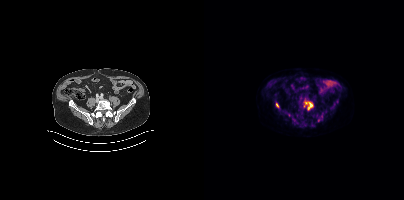
Coordinates are pixels of the whole 404×200 image, on the PET (right) panel. (showing 4 of 5 foci) PSMA-avid tumor lesion bounding boxes (x0, y0)-(x1, y1): (303, 99)-(313, 110) / (276, 103)-(278, 107). Small PSMA-avid foci (2 to 4 PET voxels across) near (center x, center y): (318, 120) / (321, 116).